Left: CT. Right: PSMA PET, same axial level, 18F-PSMA tracer. PET matrix 200×200, 4.1 mm in-plane voxel size.
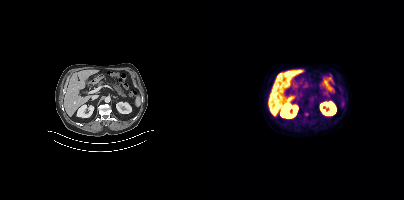
Only PSMA-avid lesion pieces thinner than 2 PET voxels on this slice (not listed).